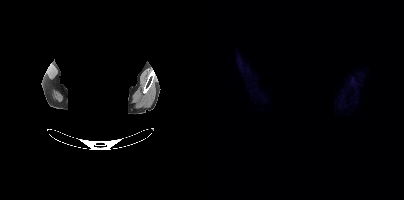
{"image_size":[404,200],"boxes_on":"pet_panel","coord_format":"x0,y0,x1,y1","psma_avid_lesions":false,"modality":"PSMA PET/CT","view":"axial","tracer":"[18F]PSMA-1007","deidentification":"face masked with black rectangle"}